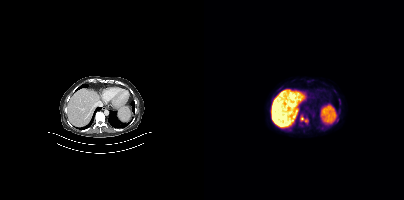
- Two-panel axial: CT | PSMA PET, [18F]PSMA-1007 tracer
- PET matrix 200×200, 4.1 mm in-plane voxel size
Findings: Coordinates are pixels of the whole 404×200 image, on the PET (right) panel. (showing 2 of 3 foci) PSMA-avid tumor lesion bounding box (x0,y0,x1,y1): [300,116,307,122]. Small PSMA-avid focus (2 to 4 PET voxels across) near (center x, center y): (335, 121).